Two-panel axial: CT | PSMA PET, 18F-PSMA tracer. Slice position z = -156 mm.
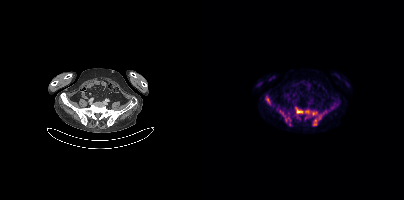
Coordinates are pixels of the whole 404×200 image, on the PET (right) panel. PSMA-avid tumor lesion bounding boxes (partial; 1 more focus not listed):
| # | x0 | y0 | x1 | y1 |
|---|---|---|---|---|
| 1 | 296 | 108 | 326 | 125 |
| 2 | 282 | 113 | 291 | 124 |
| 3 | 266 | 98 | 270 | 104 |
Small PSMA-avid focus (2 to 4 PET voxels across) near (center x, center y): (306, 118).